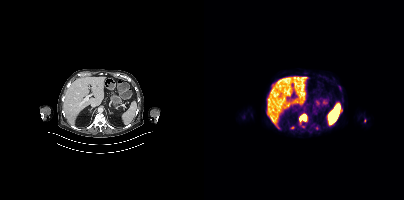
Coordinates are pixels of the whole 404×200 image, on the PET (right) panel. PSMA-avid tumor lesion bounding boxes (x0,y0,x1,y1): [300,114,306,120], [338,101,341,106]. Small PSMA-avid foci (2 to 4 PET voxels across) near (center x, center y): (317, 127), (291, 127), (303, 126), (364, 120).